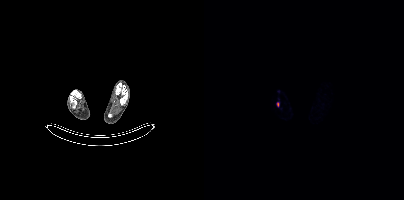
- Two-panel axial: CT | PSMA PET, [18F]PSMA-1007 tracer
- acquired on Siemens Biograph mCT Flow 20
Findings: Coordinates are pixels of the whole 404×200 image, on the PET (right) panel. Small PSMA-avid focus (2 to 4 PET voxels across) near (center x, center y): (277, 104).